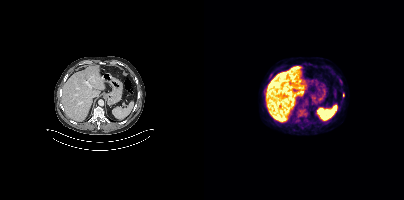
{"modality":"PSMA PET/CT","view":"axial","tracer":"[18F]PSMA-1007","image_size":[404,200],"boxes_on":"pet_panel","coord_format":"x0,y0,x1,y1","lesion_bboxes":[],"small_foci_centers":[[343,95]]}